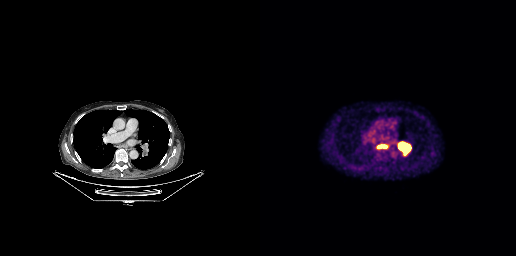
Coordinates are pixels of the whole 516×256 image, on the PET (right) panel. PSMA-avid tumor lesion bounding boxes (x1, y1, x2, y2): x1=397 y1=141 x2=411 y2=155 | x1=377 y1=144 x2=387 y2=148.